Left: CT. Right: PSMA PET, same axial level, 18F-PSMA tracer. Acquired on Siemens Biograph mCT Flow 20. Slice 52 of 452. PET matrix 200×200, 4.1 mm in-plane voxel size.
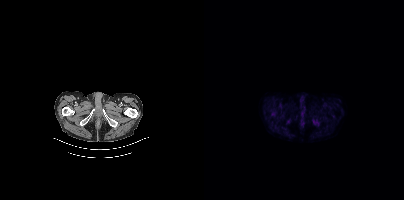
This slice has no annotated PSMA-avid lesion.